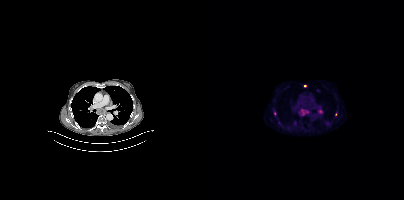
Coordinates are pixels of the whole 404×200 image, on the PET (right) panel. (showing 5 of 6 foci) PSMA-avid tumor lesion bounding box (x0,y0,x1,y1): [299,109,309,115]. Small PSMA-avid foci (2 to 4 PET voxels across) near (center x, center y): (320, 111); (279, 123); (335, 114); (304, 85).